Paired axial CT (left) and PSMA PET (right), 68Ga-PSMA tracer. A rectangle over the head was blacked out to remove identifiable facial features.
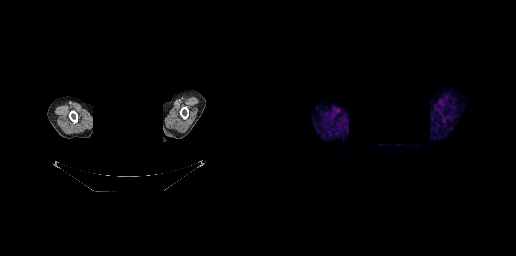
Negative for PSMA-avid disease on this slice.